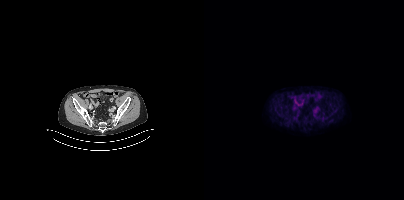
Two-panel axial: CT | PSMA PET, [18F]PSMA-1007 tracer. Negative for PSMA-avid disease on this slice.